- Two-panel axial: CT | PSMA PET, [18F]PSMA-1007 tracer
- PET matrix 256×256, 2.7 mm in-plane voxel size
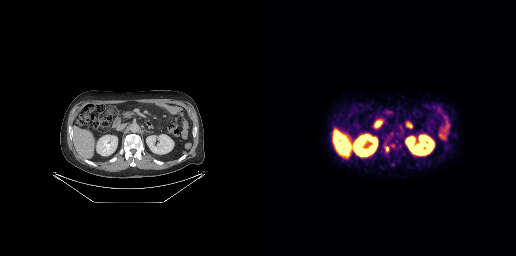
Findings: Coordinates are pixels of the whole 516×256 image, on the PET (right) panel. (showing 2 of 3 foci) PSMA-avid tumor lesion bounding box (x0, y0)-(x1, y1): (384, 145)-(389, 152). Small PSMA-avid focus (2 to 4 PET voxels across) near (center x, center y): (392, 145).